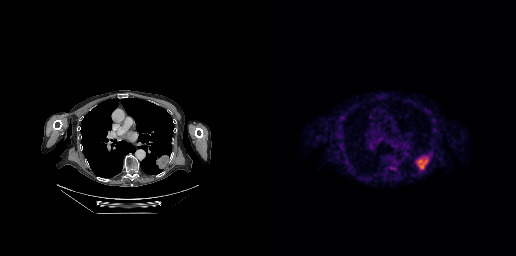
{"modality":"PSMA PET/CT","view":"axial","tracer":"18F-PSMA","image_size":[516,256],"boxes_on":"pet_panel","coord_format":"x0,y0,x1,y1","lesion_bboxes":[[416,156,428,169]]}